Technique: Paired axial CT (left) and PSMA PET (right), 18F-PSMA tracer. acquired on Siemens Biograph 64-4R TruePoint. PET matrix 168×168, 4.1 mm in-plane voxel size.
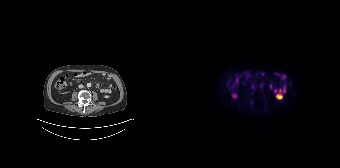
Findings: No PSMA-avid tumor lesions on this slice.